Technique: Two-panel axial: CT | PSMA PET, 18F tracer. acquired on Siemens Biograph mCT Flow 20. slice position z = -1527 mm. PET matrix 200×200, 4.1 mm in-plane voxel size.
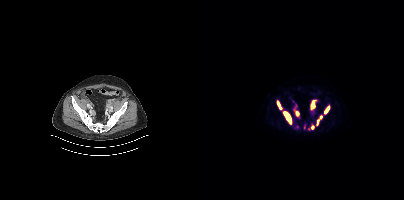
Findings: Coordinates are pixels of the whole 404×200 image, on the PET (right) panel. PSMA-avid tumor lesion bounding boxes (x0,y0,x1,y1): [283,111,291,124], [310,100,316,109], [324,105,329,114], [316,115,322,125], [277,100,282,109], [295,111,299,116], [311,125,314,129].